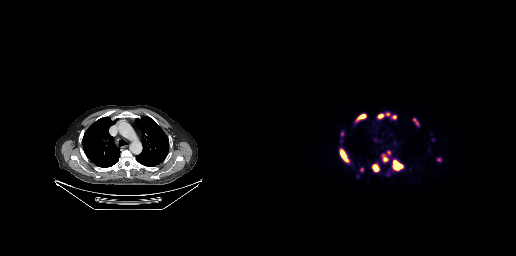
- Paired axial CT (left) and PSMA PET (right), [68Ga]Ga-PSMA-11 tracer
- acquired on GE Discovery 690
Findings: Coordinates are pixels of the whole 516×256 image, on the PET (right) panel. (showing 10 of 11 foci) PSMA-avid tumor lesion bounding boxes (x1, y1, x2, y2): x1=394 y1=161 x2=401 y2=169 / x1=340 y1=150 x2=347 y2=160 / x1=373 y1=164 x2=378 y2=171 / x1=436 y1=157 x2=441 y2=161 / x1=413 y1=118 x2=417 y2=124 / x1=357 y1=115 x2=363 y2=119 / x1=392 y1=115 x2=396 y2=118. Small PSMA-avid foci (2 to 4 PET voxels across) near (center x, center y): (388, 114) / (380, 116) / (388, 152).